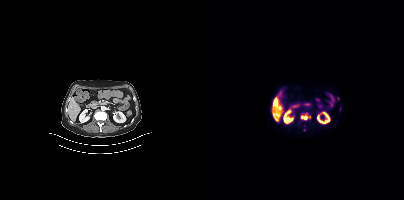
Technique: Left: CT. Right: PSMA PET, same axial level, 18F-PSMA tracer. acquired on Siemens Biograph mCT Flow 20. PET matrix 200×200, 4.1 mm in-plane voxel size.
Findings: Coordinates are pixels of the whole 404×200 image, on the PET (right) panel. (showing 2 of 3 foci) PSMA-avid tumor lesion bounding boxes (x0, y0)-(x1, y1): (301, 116)-(307, 119); (273, 100)-(277, 105).